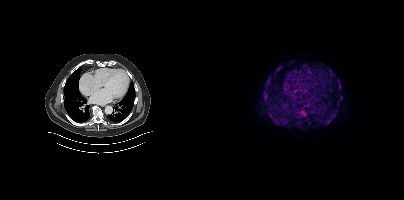
- Paired axial CT (left) and PSMA PET (right), [18F]PSMA-1007 tracer
- PET matrix 200×200, 4.1 mm in-plane voxel size
Findings: Coordinates are pixels of the whole 404×200 image, on the PET (right) panel. PSMA-avid tumor lesion bounding boxes (x1, y1, x2, y2): x1=298 y1=107 x2=307 y2=116; x1=326 y1=113 x2=336 y2=123; x1=265 y1=80 x2=270 y2=86; x1=268 y1=112 x2=273 y2=118; x1=275 y1=120 x2=280 y2=125; x1=263 y1=96 x2=268 y2=101; x1=338 y1=97 x2=342 y2=101; x1=276 y1=67 x2=280 y2=71; x1=338 y1=84 x2=341 y2=88. Small PSMA-avid foci (2 to 4 PET voxels across) near (center x, center y): (309, 123); (305, 65); (269, 76).